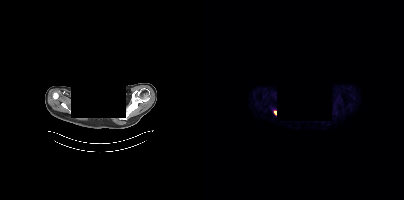
Two-panel axial: CT | PSMA PET, 68Ga-PSMA tracer. Acquired on Siemens Biograph mCT Flow 20. Slice 374 of 429. Facial anatomy redacted by setting a rectangular region of the head to black. Coordinates are pixels of the whole 404×200 image, on the PET (right) panel. Small PSMA-avid focus (2 to 4 PET voxels across) near (center x, center y): (275, 112).